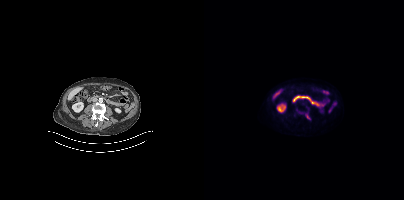
Coordinates are pixels of the whole 404×200 image, on the PET (right) panel. (showing 2 of 3 foci) PSMA-avid tumor lesion bounding box (x1, y1, x2, y2): x1=305 y1=113 x2=310 y2=119. Small PSMA-avid focus (2 to 4 PET voxels across) near (center x, center y): (300, 112).